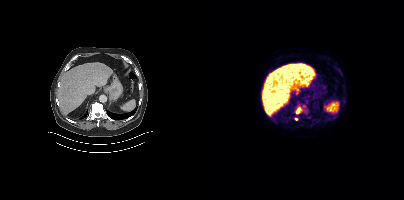
Coordinates are pixels of the whole 404×200 image, on the PET (right) panel. PSMA-avid tumor lesion bounding box (x1, y1, x2, y2): x1=297 y1=105 x2=305 y2=112. Small PSMA-avid focus (2 to 4 PET voxels across) near (center x, center y): (296, 118).